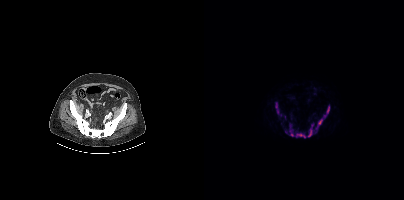
Coordinates are pixels of the whole 404×200 image, on the PET (right) panel. (showing 4 of 7 foci) PSMA-avid tumor lesion bounding boxes (x0,y0,x1,y1): [289,123,313,138] [315,105,329,129] [275,102,278,113]. Small PSMA-avid focus (2 to 4 PET voxels across) near (center x, center y): (286, 131).
modality: PSMA PET/CT | tracer: 18F | view: axial | PET matrix: 200×200